Technique: Paired axial CT (left) and PSMA PET (right), [18F]PSMA-1007 tracer.
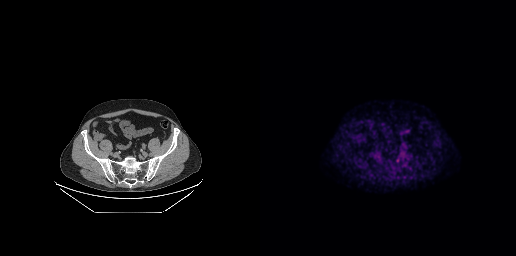
Findings: Coordinates are pixels of the whole 516×256 image, on the PET (right) panel. Small PSMA-avid focus (2 to 4 PET voxels across) near (center x, center y): (397, 160).